- Paired axial CT (left) and PSMA PET (right), 18F tracer
- slice position z = -1558 mm
- PET matrix 200×200, 4.1 mm in-plane voxel size
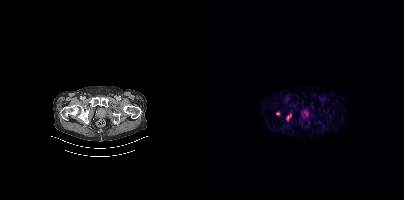
Findings: Coordinates are pixels of the whole 404×200 image, on the PET (right) panel. PSMA-avid tumor lesion bounding box (x0,y0,x1,y1): [286,114,291,120]. Small PSMA-avid focus (2 to 4 PET voxels across) near (center x, center y): (277, 113).